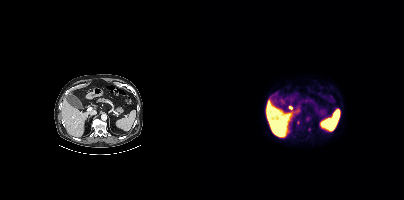
Coordinates are pixels of the whole 404×200 image, on the PET (right) panel. Small PSMA-avid foci (2 to 4 PET voxels across) near (center x, center y): (309, 129) | (298, 122).